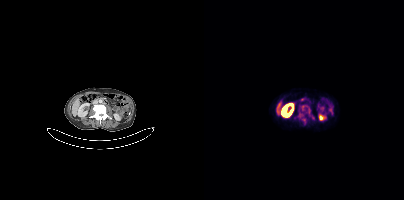
Two-panel axial: CT | PSMA PET, 68Ga-PSMA tracer.
Coordinates are pixels of the whole 404×200 image, on the PET (right) panel. PSMA-avid tumor lesion bounding boxes:
| # | x0 | y0 | x1 | y1 |
|---|---|---|---|---|
| 1 | 303 | 119 | 306 | 124 |
Small PSMA-avid foci (2 to 4 PET voxels across) near (center x, center y): (308, 112); (312, 117).